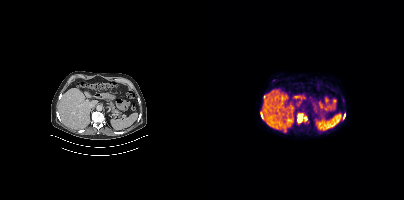
Paired axial CT (left) and PSMA PET (right), 18F-PSMA tracer. Acquired on Siemens Biograph mCT Flow 20. Coordinates are pixels of the whole 404×200 image, on the PET (right) panel. PSMA-avid tumor lesion bounding box (x0, y0)-(x1, y1): (297, 114)-(302, 122). Small PSMA-avid focus (2 to 4 PET voxels across) near (center x, center y): (305, 118).